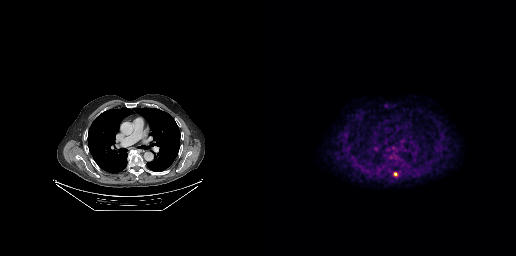
Coordinates are pixels of the whole 516×256 image, on the PET (right) panel. Small PSMA-avid focus (2 to 4 PET voxels across) near (center x, center y): (395, 173).